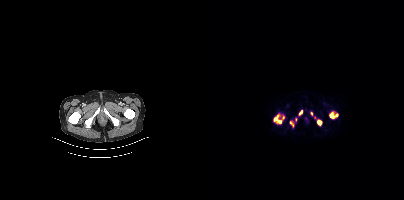
{"modality":"PSMA PET/CT","view":"axial","tracer":"18F","image_size":[404,200],"boxes_on":"pet_panel","coord_format":"x0,y0,x1,y1","lesion_bboxes":[[274,115,281,123],[329,112,338,118],[317,119,321,125],[290,121,294,127],[299,110,302,114]],"small_foci_centers":[[311,113],[295,119],[283,117]]}